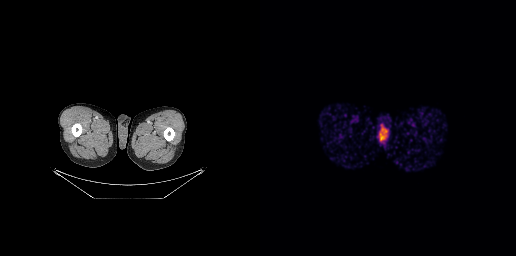
modality: PSMA PET/CT | tracer: 68Ga | view: axial
This slice has no annotated PSMA-avid lesion.